- Left: CT. Right: PSMA PET, same axial level, 18F-PSMA tracer
- PET matrix 200×200, 4.1 mm in-plane voxel size
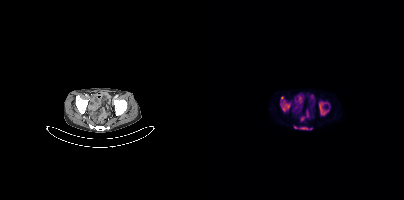
Findings: Coordinates are pixels of the whole 404×200 image, on the PET (right) panel. (showing 3 of 4 foci) PSMA-avid tumor lesion bounding boxes (x1, y1, x2, y2): x1=280 y1=96 x2=289 y2=111; x1=319 y1=102 x2=328 y2=115; x1=294 y1=126 x2=312 y2=129.